- Paired axial CT (left) and PSMA PET (right), 18F-PSMA tracer
- slice position z = -1228 mm
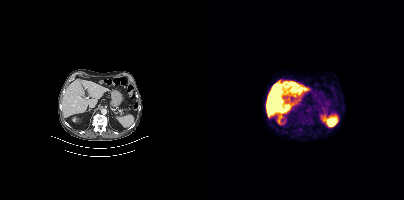
Findings: No tumor lesions annotated on this slice.